Two-panel axial: CT | PSMA PET, 18F-PSMA tracer. Slice 216 of 508.
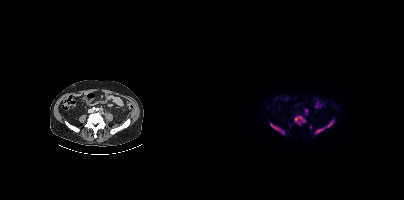
Coordinates are pixels of the whole 404×200 image, on the PET (right) panel. (showing 5 of 6 foci) PSMA-avid tumor lesion bounding boxes (x0,y0,x1,y1): [315,120,333,133]; [294,116,305,124]; [271,124,280,130]. Small PSMA-avid foci (2 to 4 PET voxels across) near (center x, center y): (306, 110); (282, 132).